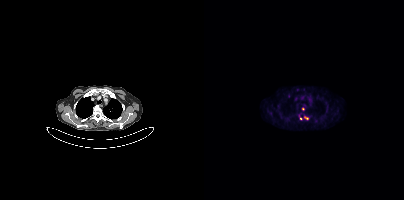
Coordinates are pixels of the whole 404×200 image, on the PET (right) panel. (showing 2 of 3 foci) PSMA-avid tumor lesion bounding box (x1, y1, x2, y2): x1=304 y1=116 x2=308 y2=119. Small PSMA-avid focus (2 to 4 PET voxels across) near (center x, center y): (301, 118).